Technique: Left: CT. Right: PSMA PET, same axial level, [68Ga]Ga-PSMA-11 tracer. slice position z = -1216 mm. PET matrix 200×200, 4.1 mm in-plane voxel size.
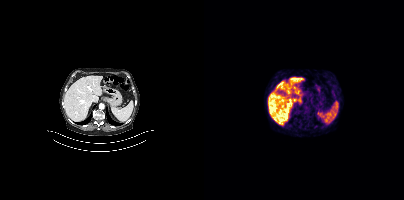
Findings: This slice has no annotated PSMA-avid lesion.